Two-panel axial: CT | PSMA PET, 18F-PSMA tracer. PET matrix 200×200, 4.1 mm in-plane voxel size.
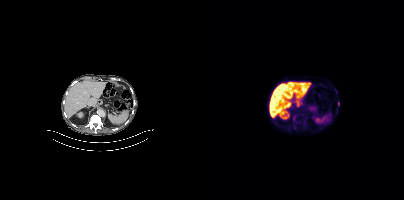
Coordinates are pixels of the whole 404×200 image, on the PET (right) panel. Small PSMA-avid focus (2 to 4 PET voxels across) near (center x, center y): (338, 104).